redaction: facial region redacted | modality: PSMA PET/CT | tracer: [18F]PSMA-1007 | view: axial
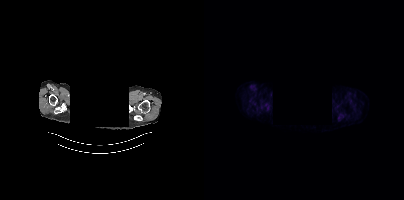
Coordinates are pixels of the whole 404×200 image, on the PET (right) panel. Small PSMA-avid focus (2 to 4 PET voxels across) near (center x, center y): (339, 119).